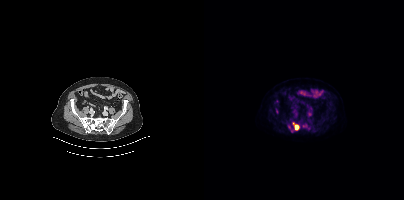
{"modality":"PSMA PET/CT","view":"axial","tracer":"18F","image_size":[404,200],"boxes_on":"pet_panel","coord_format":"x0,y0,x1,y1","partial":true,"lesion_bboxes":[[292,122,299,130]]}